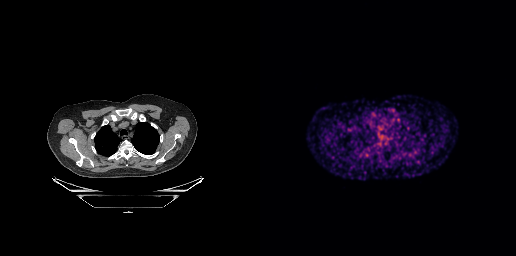
{"modality":"PSMA PET/CT","view":"axial","tracer":"[68Ga]Ga-PSMA-11","image_size":[516,256],"boxes_on":"pet_panel","coord_format":"x0,y0,x1,y1","psma_avid_lesions":false}